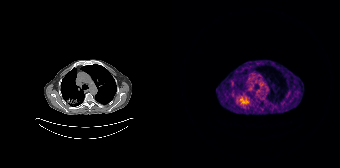
Findings: Coordinates are pixels of the whole 340×168 image, on the PET (right) panel. PSMA-avid tumor lesion bounding box (x0, y0)-(x1, y1): (238, 95)-(249, 106).
- Two-panel axial: CT | PSMA PET, 68Ga-PSMA tracer
- acquired on Siemens Biograph 64-4R TruePoint
- slice 144 of 195
- PET matrix 168×168, 4.1 mm in-plane voxel size